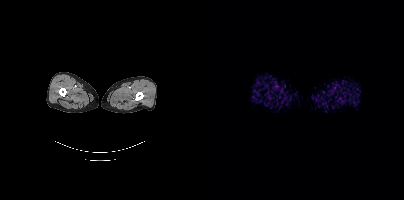
{"modality":"PSMA PET/CT","view":"axial","tracer":"18F-PSMA","image_size":[404,200],"boxes_on":"pet_panel","coord_format":"x0,y0,x1,y1","psma_avid_lesions":false}